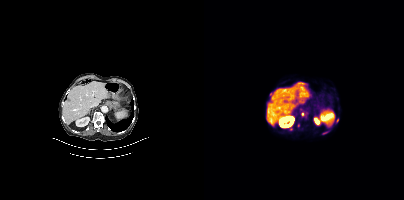
Technique: Two-panel axial: CT | PSMA PET, [68Ga]Ga-PSMA-11 tracer. acquired on Siemens Biograph mCT Flow 20.
Findings: Coordinates are pixels of the whole 404×200 image, on the PET (right) panel. PSMA-avid tumor lesion bounding boxes (x0, y0)-(x1, y1): (301, 111)-(308, 117); (323, 132)-(327, 134). Small PSMA-avid foci (2 to 4 PET voxels across) near (center x, center y): (291, 128); (268, 121); (298, 125); (337, 120).